- Left: CT. Right: PSMA PET, same axial level, 18F-PSMA tracer
- slice position z = -1222 mm
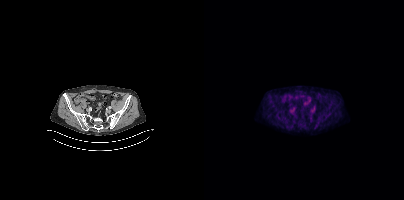
Findings: This slice has no annotated PSMA-avid lesion.